Technique: Left: CT. Right: PSMA PET, same axial level, 18F-PSMA tracer. PET matrix 200×200, 4.1 mm in-plane voxel size.
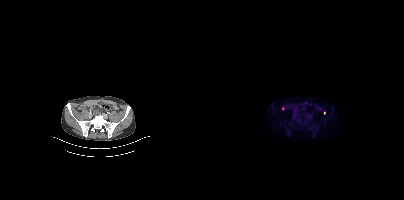
Findings: Coordinates are pixels of the whole 404×200 image, on the PET (right) panel. Small PSMA-avid focus (2 to 4 PET voxels across) near (center x, center y): (324, 113).